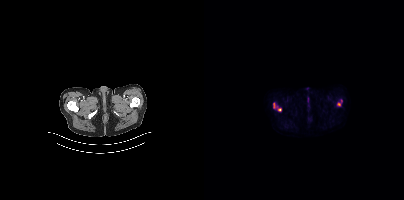
- Left: CT. Right: PSMA PET, same axial level, [18F]PSMA-1007 tracer
- PET matrix 200×200, 4.1 mm in-plane voxel size
Findings: Coordinates are pixels of the whole 404×200 image, on the PET (right) panel. (showing 2 of 3 foci) PSMA-avid tumor lesion bounding box (x0, y0)-(x1, y1): (273, 103)-(281, 111). Small PSMA-avid focus (2 to 4 PET voxels across) near (center x, center y): (338, 103).